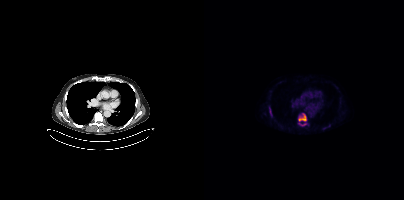
Left: CT. Right: PSMA PET, same axial level, 18F-PSMA tracer. Slice position z = 220 mm. PET matrix 200×200, 4.1 mm in-plane voxel size.
Coordinates are pixels of the whole 404×200 image, on the PET (right) panel. PSMA-avid tumor lesion bounding boxes:
| # | x0 | y0 | x1 | y1 |
|---|---|---|---|---|
| 1 | 298 | 113 | 306 | 121 |
| 2 | 269 | 107 | 272 | 115 |
| 3 | 298 | 123 | 306 | 125 |
Small PSMA-avid foci (2 to 4 PET voxels across) near (center x, center y): (324, 128); (329, 125).